- Left: CT. Right: PSMA PET, same axial level, [68Ga]Ga-PSMA-11 tracer
- acquired on GE Discovery 690
- slice 189 of 263
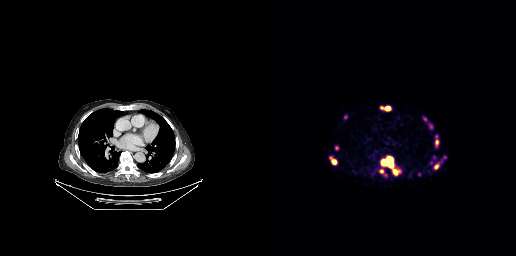
Findings: Coordinates are pixels of the whole 516×256 image, on the PET (right) panel. (showing 12 of 13 foci) PSMA-avid tumor lesion bounding boxes (x1, y1, x2, y2): x1=382 y1=157 x2=393 y2=167 / x1=379 y1=169 x2=384 y2=174 / x1=393 y1=169 x2=398 y2=174 / x1=428 y1=123 x2=433 y2=129 / x1=435 y1=139 x2=438 y2=146 / x1=332 y1=159 x2=336 y2=164 / x1=386 y1=106 x2=390 y2=110 / x1=335 y1=146 x2=338 y2=150 / x1=380 y1=106 x2=384 y2=109 / x1=423 y1=117 x2=426 y2=121 / x1=344 y1=115 x2=347 y2=119. Small PSMA-avid focus (2 to 4 PET voxels across) near (center x, center y): (436, 166).